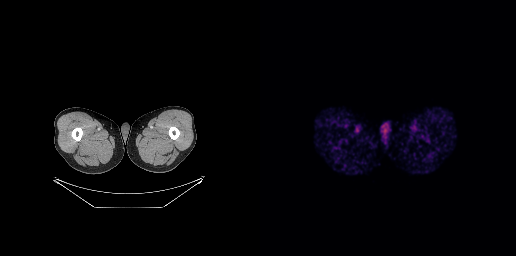
Findings: No PSMA-avid tumor lesions on this slice.
Technique: Paired axial CT (left) and PSMA PET (right), 68Ga tracer. slice 10 of 263. PET matrix 256×256, 2.7 mm in-plane voxel size.